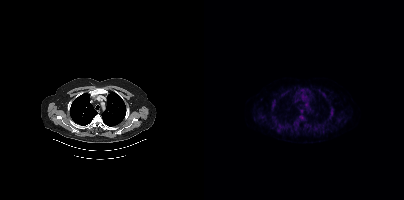
Coordinates are pixels of the whole 404×200 image, on the PET (right) panel. (showing 12 of 13 foci) PSMA-avid tumor lesion bounding boxes (x0, y0)-(x1, y1): (294, 114)-(305, 125); (272, 99)-(275, 110); (330, 107)-(333, 115); (301, 87)-(305, 91); (277, 128)-(281, 132); (322, 94)-(325, 98). Small PSMA-avid foci (2 to 4 PET voxels across) near (center x, center y): (319, 90); (318, 126); (309, 91); (327, 124); (283, 93); (305, 124).